Two-panel axial: CT | PSMA PET, 18F tracer. Acquired on Siemens Biograph mCT Flow 20. PET matrix 200×200, 4.1 mm in-plane voxel size.
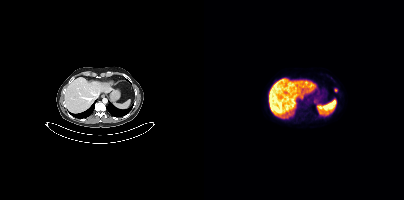
Coordinates are pixels of the whole 404×200 image, on the PET (right) panel. PSMA-avid tumor lesion bounding boxes:
| # | x0 | y0 | x1 | y1 |
|---|---|---|---|---|
| 1 | 314 | 99 | 317 | 103 |
Small PSMA-avid focus (2 to 4 PET voxels across) near (center x, center y): (335, 90).